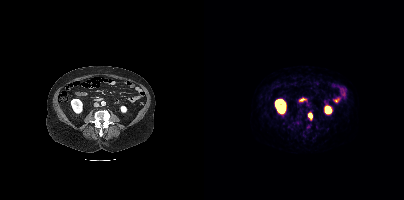
Technique: Two-panel axial: CT | PSMA PET, 68Ga tracer. slice 172 of 444.
Findings: Coordinates are pixels of the whole 404×200 image, on the PET (right) panel. PSMA-avid tumor lesion bounding box (x1, y1, x2, y2): x1=308 y1=112 x2=312 y2=119.